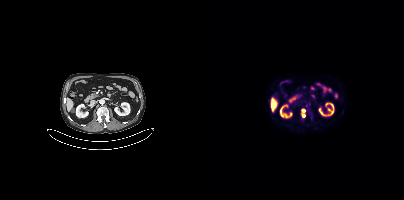
Only PSMA-avid lesion pieces thinner than 2 PET voxels on this slice (not listed).